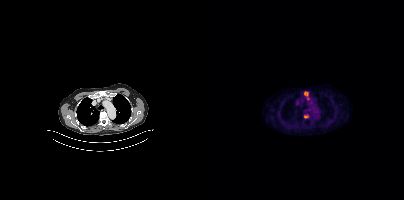
modality: PSMA PET/CT | tracer: [18F]PSMA-1007 | view: axial
Coordinates are pixels of the whole 404×200 image, on the PET (right) panel. PSMA-avid tumor lesion bounding boxes (x0,y0,x1,y1): [304,91,308,96], [304,116,308,117]. Small PSMA-avid focus (2 to 4 PET voxels across) near (center x, center y): (307, 98).